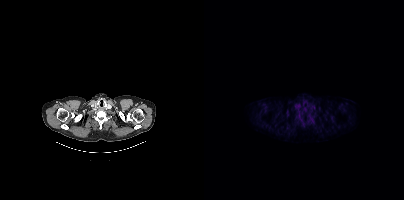
{"modality":"PSMA PET/CT","view":"axial","tracer":"18F","image_size":[404,200],"boxes_on":"pet_panel","coord_format":"x0,y0,x1,y1","psma_avid_lesions":false}